Technique: Two-panel axial: CT | PSMA PET, 18F-PSMA tracer. slice position z = -1390 mm.
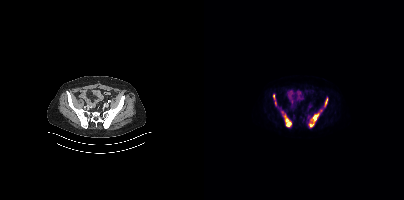
Findings: Coordinates are pixels of the whole 404×200 image, on the PET (right) panel. (showing 4 of 6 foci) PSMA-avid tumor lesion bounding boxes (x0,y0,x1,y1): [284,114,291,126], [309,114,318,126], [273,94,276,105], [324,98,327,106].